- Left: CT. Right: PSMA PET, same axial level, [18F]PSMA-1007 tracer
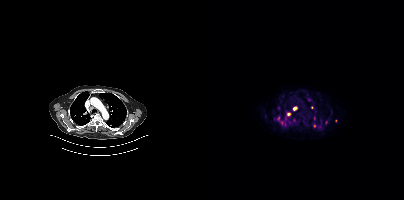
Findings: Coordinates are pixels of the whole 404×200 image, on the PET (right) panel. (showing 8 of 12 foci) PSMA-avid tumor lesion bounding box (x0,y0,x1,y1): [293,107,297,110]. Small PSMA-avid foci (2 to 4 PET voxels across) near (center x, center y): (315, 125) (288, 114) (326, 122) (312, 107) (278, 118) (319, 126) (281, 122).